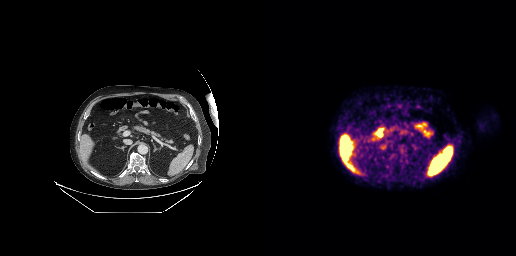
No tumor lesions annotated on this slice. Paired axial CT (left) and PSMA PET (right), [18F]PSMA-1007 tracer. Acquired on GE Discovery 690. Slice 187 of 299. PET matrix 256×256, 2.7 mm in-plane voxel size.